- Left: CT. Right: PSMA PET, same axial level, [18F]PSMA-1007 tracer
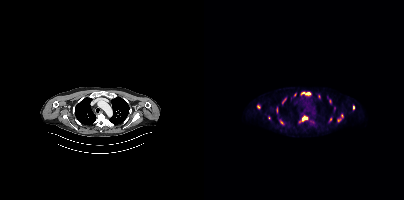
Findings: Coordinates are pixels of the whole 404×200 image, on the PET (right) panel. (showing 10 of 14 foci) PSMA-avid tumor lesion bounding boxes (x0, y0)-(x1, y1): (301, 92)-(310, 95) / (299, 116)-(307, 122) / (280, 120)-(283, 124) / (282, 98)-(286, 103) / (337, 118)-(341, 121) / (353, 105)-(354, 109). Small PSMA-avid foci (2 to 4 PET voxels across) near (center x, center y): (342, 115) / (295, 94) / (330, 119) / (258, 107).